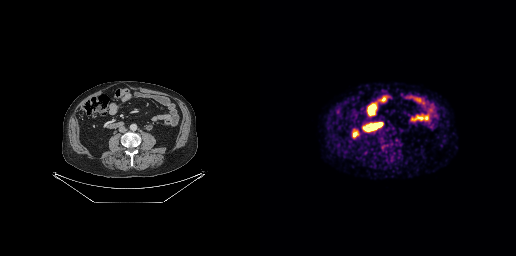
No PSMA-avid tumor lesions on this slice.